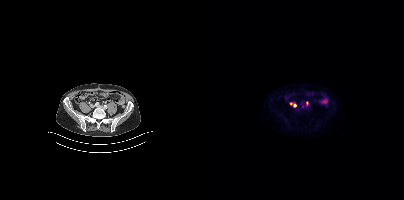
Coordinates are pixels of the whole 404×200 image, on the PET (right) panel. PSMA-avid tumor lesion bounding boxes:
| # | x0 | y0 | x1 | y1 |
|---|---|---|---|---|
| 1 | 290 | 103 | 296 | 107 |
Small PSMA-avid focus (2 to 4 PET voxels across) near (center x, center y): (306, 103).
Paired axial CT (left) and PSMA PET (right), 18F tracer.